- Two-panel axial: CT | PSMA PET, 68Ga tracer
- PET matrix 200×200, 4.1 mm in-plane voxel size
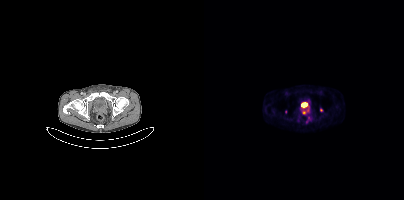
Findings: Coordinates are pixels of the whole 404×200 image, on the PET (right) panel. (showing 4 of 6 foci) PSMA-avid tumor lesion bounding boxes (x0,y0,x1,y1): [306,116,310,122], [302,110,305,114]. Small PSMA-avid foci (2 to 4 PET voxels across) near (center x, center y): (308, 110), (321, 109).